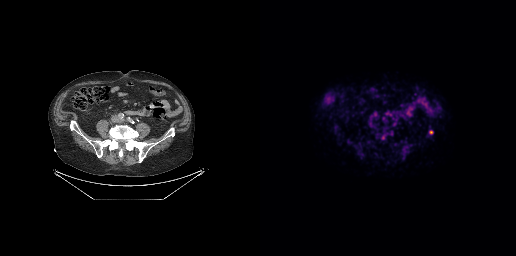
Coordinates are pixels of the whole 516×256 image, on the PET (right) panel. PSMA-avid tumor lesion bounding box (x0, y0)-(x1, y1): (429, 130)-(433, 134). Small PSMA-avid focus (2 to 4 PET voxels across) near (center x, center y): (383, 137).
modality: PSMA PET/CT | tracer: 18F | view: axial | PET matrix: 256×256